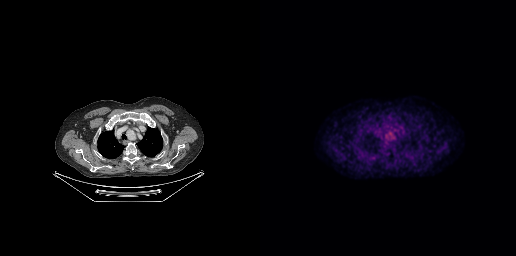
{"modality":"PSMA PET/CT","view":"axial","tracer":"[18F]PSMA-1007","image_size":[516,256],"boxes_on":"pet_panel","coord_format":"x0,y0,x1,y1","partial":true,"lesion_bboxes":[[385,132,394,139]]}